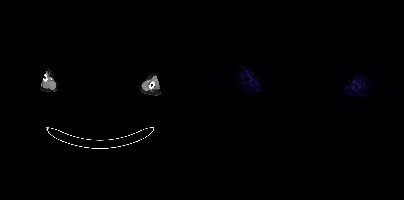
Technique: Paired axial CT (left) and PSMA PET (right), 18F tracer. acquired on Siemens Biograph mCT Flow 20. PET matrix 200×200, 4.1 mm in-plane voxel size.
Note: Any black rectangle over the head is a privacy mask, not anatomy.
Findings: No PSMA-avid tumor lesions on this slice.